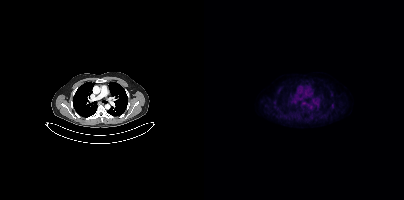
Two-panel axial: CT | PSMA PET, [18F]PSMA-1007 tracer. Acquired on Siemens Biograph mCT Flow 20. Slice 312 of 429. Negative for PSMA-avid disease on this slice.